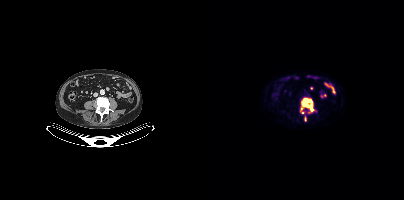
- Left: CT. Right: PSMA PET, same axial level, 18F tracer
- PET matrix 200×200, 4.1 mm in-plane voxel size
Findings: Coordinates are pixels of the whole 404×200 image, on the PET (right) panel. PSMA-avid tumor lesion bounding box (x1, y1, x2, y2): x1=300 y1=98 x2=313 y2=112. Small PSMA-avid focus (2 to 4 PET voxels across) near (center x, center y): (305, 119).